modality: PSMA PET/CT | tracer: 18F | view: axial | PET matrix: 200×200
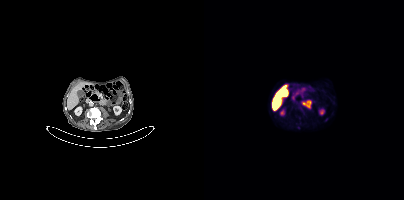
No tumor lesions annotated on this slice.